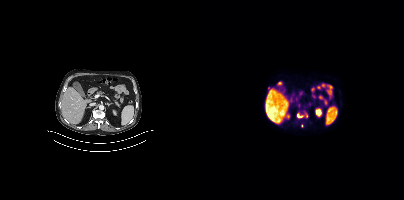
Coordinates are pixels of the whole 404×200 image, on the PET (right) panel. (showing 3 of 4 foci) PSMA-avid tumor lesion bounding boxes (x0, y0)-(x1, y1): (297, 113)-(304, 118) / (306, 113)-(307, 117). Small PSMA-avid focus (2 to 4 PET voxels across) near (center x, center y): (301, 126).